modality: PSMA PET/CT | tracer: [18F]PSMA-1007 | view: axial
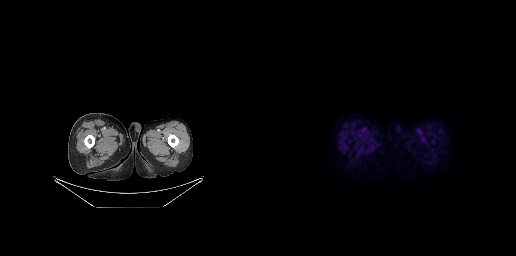
Negative for PSMA-avid disease on this slice.